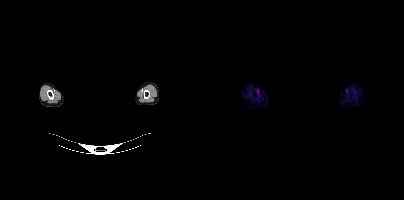
A rectangle over the head was blacked out to remove identifiable facial features.
This slice has no annotated PSMA-avid lesion.